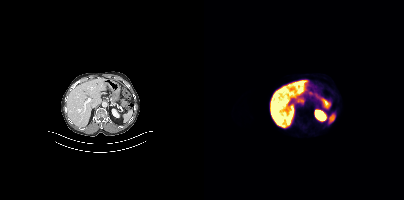
No PSMA-avid tumor lesions on this slice.